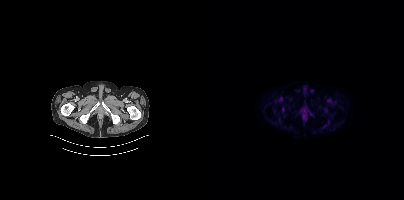
No tumor lesions annotated on this slice.